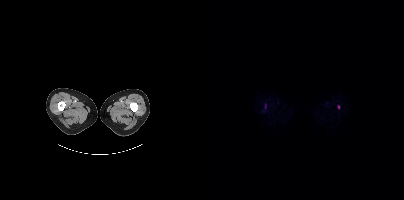
{"modality":"PSMA PET/CT","view":"axial","tracer":"18F","image_size":[404,200],"boxes_on":"pet_panel","coord_format":"x0,y0,x1,y1","partial":true,"lesion_bboxes":[],"small_foci_centers":[[338,106]]}